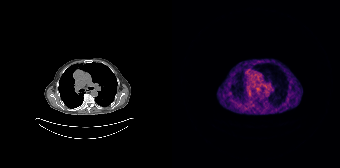
Technique: Paired axial CT (left) and PSMA PET (right), 68Ga tracer. acquired on Siemens Biograph 64-4R TruePoint. slice position z = -1221 mm. PET matrix 168×168, 4.1 mm in-plane voxel size.
Findings: Negative for PSMA-avid disease on this slice.